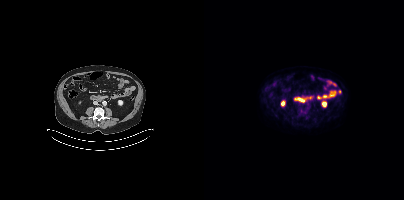
- Left: CT. Right: PSMA PET, same axial level, [18F]PSMA-1007 tracer
- PET matrix 200×200, 4.1 mm in-plane voxel size
Findings: Negative for PSMA-avid disease on this slice.